modality: PSMA PET/CT | tracer: [68Ga]Ga-PSMA-11 | view: axial | PET matrix: 200×200
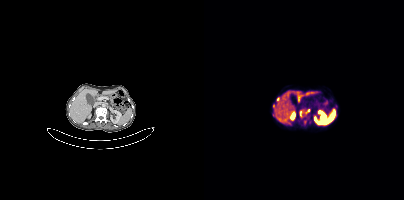
Coordinates are pixels of the whole 404×200 image, on the PET (right) panel. (showing 4 of 5 foci) PSMA-avid tumor lesion bounding boxes (x0,y0,x1,y1): [300,111,302,117] [305,109,309,113]. Small PSMA-avid foci (2 to 4 PET voxels across) near (center x, center y): (278, 99) (273, 105).